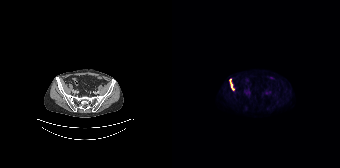
Coordinates are pixels of the whole 340×168 image, on the PET (right) panel. PSMA-avid tumor lesion bounding boxes:
| # | x0 | y0 | x1 | y1 |
|---|---|---|---|---|
| 1 | 229 | 79 | 234 | 90 |
Paired axial CT (left) and PSMA PET (right), [18F]PSMA-1007 tracer. Acquired on Siemens Biograph 64-4R TruePoint. Slice 46 of 165.